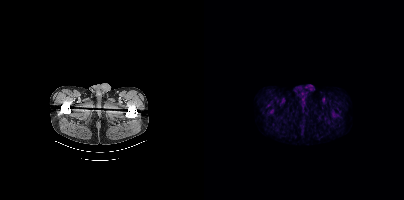
Left: CT. Right: PSMA PET, same axial level, 18F-PSMA tracer. Slice position z = -1559 mm. PET matrix 200×200, 4.1 mm in-plane voxel size. No tumor lesions annotated on this slice.